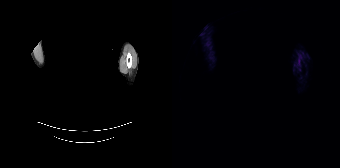
{"image_size":[340,168],"boxes_on":"pet_panel","coord_format":"x0,y0,x1,y1","psma_avid_lesions":false,"modality":"PSMA PET/CT","view":"axial","tracer":"68Ga","redaction":"head region blanked (face removed)"}